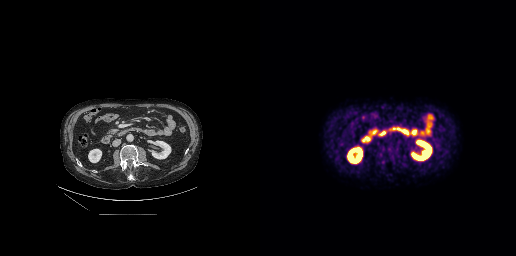
{"modality":"PSMA PET/CT","view":"axial","tracer":"18F-PSMA","image_size":[516,256],"boxes_on":"pet_panel","coord_format":"x0,y0,x1,y1","psma_avid_lesions":false}